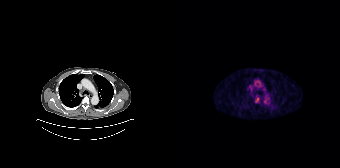
Coordinates are pixels of the whole 340×168 image, on the PET (right) panel. PSMA-avid tumor lesion bounding box (x1, y1, x2, y2): x1=255 y1=98 x2=258 y2=102.